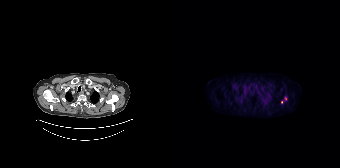
- Left: CT. Right: PSMA PET, same axial level, 18F-PSMA tracer
- acquired on Siemens Biograph 64-4R TruePoint
- PET matrix 168×168, 4.1 mm in-plane voxel size
Findings: Coordinates are pixels of the whole 340×168 image, on the PET (right) panel. Small PSMA-avid foci (2 to 4 PET voxels across) near (center x, center y): (281, 102) | (285, 98).